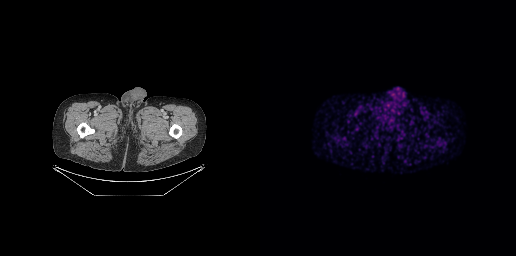
No tumor lesions annotated on this slice.
modality: PSMA PET/CT | tracer: 68Ga | view: axial